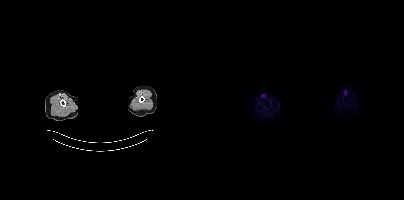
{"modality":"PSMA PET/CT","view":"axial","tracer":"18F","image_size":[404,200],"boxes_on":"pet_panel","coord_format":"x0,y0,x1,y1","redaction":"privacy mask over head","psma_avid_lesions":false}